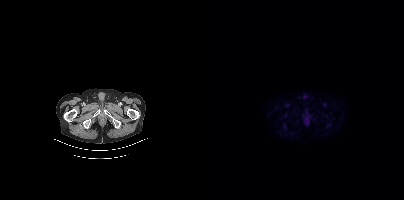
This slice has no annotated PSMA-avid lesion.